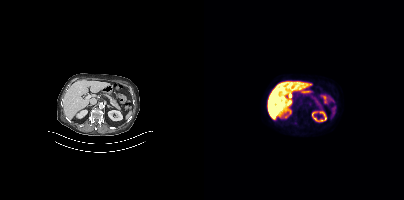
No tumor lesions annotated on this slice. Paired axial CT (left) and PSMA PET (right), [18F]PSMA-1007 tracer. Acquired on Siemens Biograph mCT Flow 20. Slice position z = -716 mm. PET matrix 200×200, 4.1 mm in-plane voxel size.